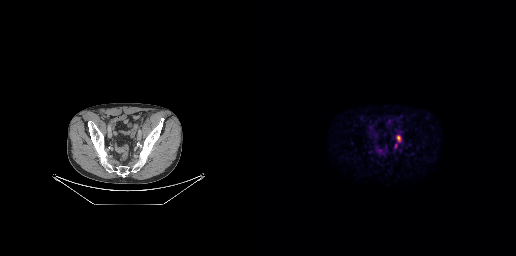
Technique: Two-panel axial: CT | PSMA PET, 18F tracer. PET matrix 256×256, 2.7 mm in-plane voxel size.
Findings: Coordinates are pixels of the whole 516×256 image, on the PET (right) panel. PSMA-avid tumor lesion bounding boxes (x0, y0)-(x1, y1): (396, 135)-(400, 141) / (394, 145)-(396, 149).